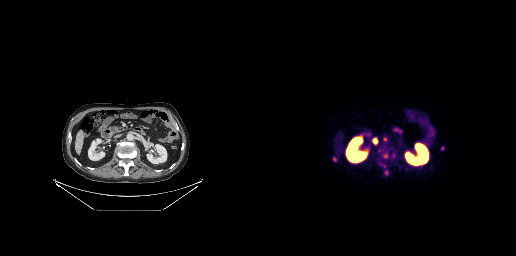
Coordinates are pixels of the whole 516×256 image, on the PET (right) panel. (showing 3 of 4 foci) PSMA-avid tumor lesion bounding box (x1, y1, x2, y2): x1=383 y1=137 x2=387 y2=141. Small PSMA-avid foci (2 to 4 PET voxels across) near (center x, center y): (442, 148) / (374, 141).